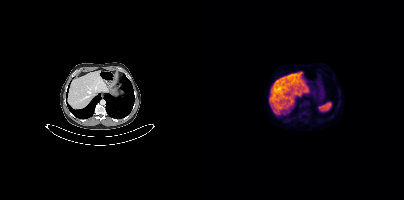
Findings: Negative for PSMA-avid disease on this slice.
Technique: Paired axial CT (left) and PSMA PET (right), 18F tracer. slice position z = -1342 mm.